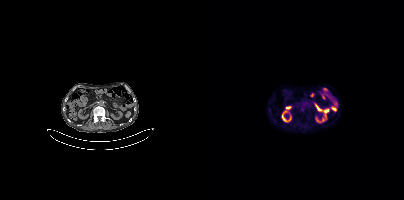
No tumor lesions annotated on this slice.